Paired axial CT (left) and PSMA PET (right), [18F]PSMA-1007 tracer. PET matrix 200×200, 4.1 mm in-plane voxel size.
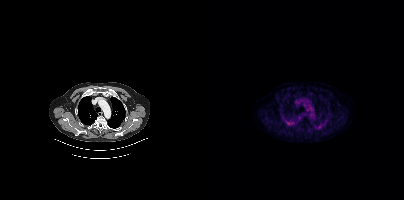
Negative for PSMA-avid disease on this slice.